Technique: Paired axial CT (left) and PSMA PET (right), 68Ga tracer. acquired on Siemens Biograph 64-4R TruePoint. slice position z = -778 mm.
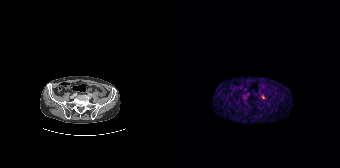
Findings: Coordinates are pixels of the whole 340×168 image, on the PET (right) panel. Small PSMA-avid focus (2 to 4 PET voxels across) near (center x, center y): (263, 96).